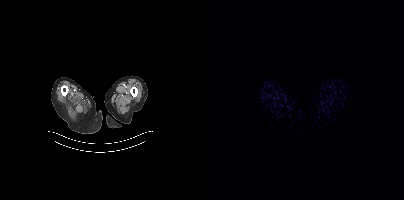
{"modality":"PSMA PET/CT","view":"axial","tracer":"18F-PSMA","image_size":[404,200],"boxes_on":"pet_panel","coord_format":"x0,y0,x1,y1","psma_avid_lesions":false}